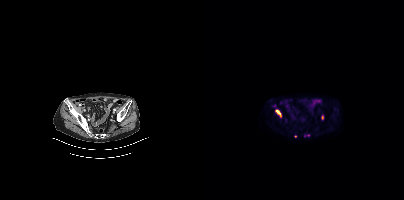
Coordinates are pixels of the whole 404×200 image, on the PET (right) panel. PSMA-avid tumor lesion bounding boxes (x0,y0,x1,y1): [276,110,281,116] [304,134,308,137]. Small PSMA-avid foci (2 to 4 PET voxels across) near (center x, center y): (273, 105) (322, 117) (295, 136).